Technique: Left: CT. Right: PSMA PET, same axial level, [18F]PSMA-1007 tracer. PET matrix 200×200, 4.1 mm in-plane voxel size.
Note: Part of this slice was blanked for de-identification.
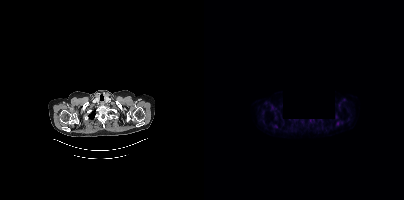
Findings: This slice has no annotated PSMA-avid lesion.